Left: CT. Right: PSMA PET, same axial level, [18F]PSMA-1007 tracer. Slice 156 of 417.
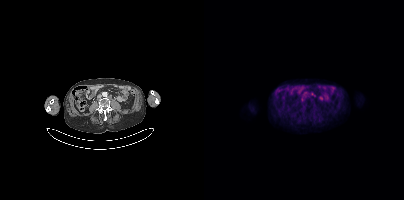
Coordinates are pixels of the whole 404×200 image, on the PET (right) panel. PSMA-avid tumor lesion bounding boxes (partial; 2 more foci not listed):
| # | x0 | y0 | x1 | y1 |
|---|---|---|---|---|
| 1 | 301 | 97 | 303 | 101 |